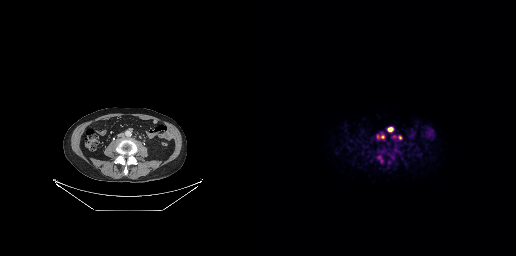
modality: PSMA PET/CT | tracer: 68Ga-PSMA | view: axial | PET matrix: 256×256
Coordinates are pixels of the whole 516×256 image, on the PET (right) panel. PSMA-avid tumor lesion bounding boxes (x0, y0)-(x1, y1): (398, 136)-(402, 139); (379, 159)-(383, 162); (388, 128)-(392, 130). Small PSMA-avid foci (2 to 4 PET voxels across) near (center x, center y): (381, 136); (377, 136); (394, 136).